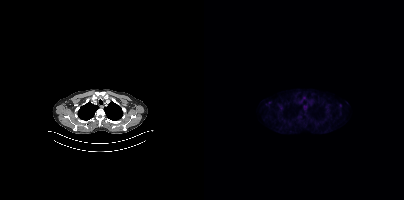
No PSMA-avid tumor lesions on this slice.